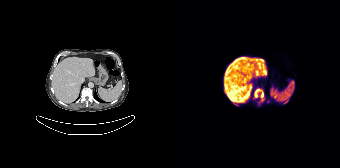
Coordinates are pixels of the whole 340×168 image, on the PET (right) panel. PSMA-avid tumor lesion bounding box (x0, y0)-(x1, y1): (252, 87)-(265, 105).
modality: PSMA PET/CT | tracer: 18F-PSMA | view: axial